Paired axial CT (left) and PSMA PET (right), 18F-PSMA tracer. Acquired on Siemens Biograph mCT Flow 20. Slice position z = -549 mm. PET matrix 200×200, 4.1 mm in-plane voxel size.
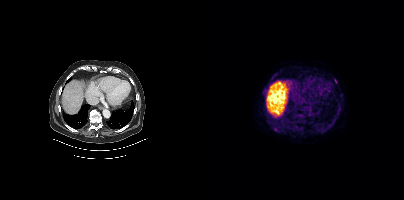
Coordinates are pixels of the whole 404×200 image, on the PET (right) panel. PSMA-avid tumor lesion bounding box (x1, y1, x2, y2): x1=334 y1=79 x2=337 y2=83.